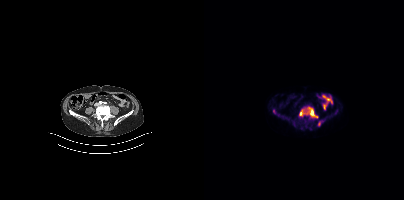
Coordinates are pixels of the whole 404×200 image, on the PET (right) panel. (showing 3 of 4 foci) PSMA-avid tumor lesion bounding boxes (x0,y0,x1,y1): [300,107,318,118]; [273,109,275,113]. Small PSMA-avid focus (2 to 4 PET voxels across) near (center x, center y): (319, 123).